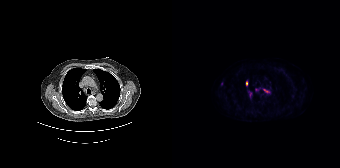
{"modality":"PSMA PET/CT","view":"axial","tracer":"18F-PSMA","image_size":[340,168],"boxes_on":"pet_panel","coord_format":"x0,y0,x1,y1","partial":true,"lesion_bboxes":[[263,89,269,92],[246,81,247,85]],"small_foci_centers":[[250,94]]}